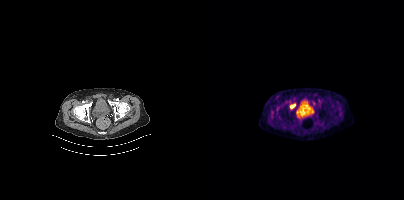
Findings: Coordinates are pixels of the whole 404×200 image, on the PET (right) panel. PSMA-avid tumor lesion bounding box (x1, y1, x2, y2): x1=291 y1=104 x2=295 y2=107.
Technique: Two-panel axial: CT | PSMA PET, [18F]PSMA-1007 tracer. acquired on Siemens Biograph mCT Flow 20. slice 83 of 397.